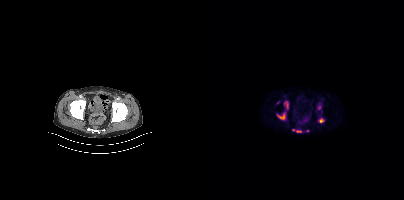
Left: CT. Right: PSMA PET, same axial level, [18F]PSMA-1007 tracer. Coordinates are pixels of the whole 404×200 image, on the PET (right) panel. PSMA-avid tumor lesion bounding boxes (x0,y0,x1,y1): [277,113,285,119] [284,101,288,108] [319,119,323,121] [296,130,301,132]. Small PSMA-avid foci (2 to 4 PET voxels across) near (center x, center y): (319, 107) (293, 129) (307, 130).